modality: PSMA PET/CT | tracer: 18F-PSMA | view: axial
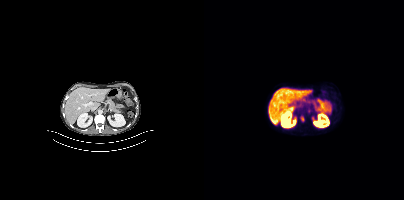
Coordinates are pixels of the whole 404×200 image, on the PET (right) panel. Small PSMA-avid focus (2 to 4 PET voxels across) near (center x, center y): (302, 118).